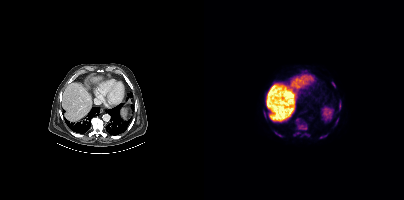
Coordinates are pixels of the whole 404×200 image, on the PET (right) panel. (showing 8 of 10 foci) PSMA-avid tumor lesion bounding boxes (x1, y1, x2, y2): x1=296 y1=118 x2=307 y2=130; x1=274 y1=131 x2=281 y2=136; x1=332 y1=82 x2=335 y2=87; x1=294 y1=132 x2=299 y2=135; x1=305 y1=133 x2=309 y2=136. Small PSMA-avid foci (2 to 4 PET voxels across) near (center x, center y): (324, 136); (269, 118); (265, 117).